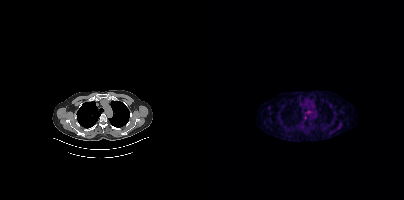
{"image_size":[404,200],"boxes_on":"pet_panel","coord_format":"x0,y0,x1,y1","psma_avid_lesions":false,"modality":"PSMA PET/CT","view":"axial","tracer":"68Ga"}